Paired axial CT (left) and PSMA PET (right), 18F-PSMA tracer.
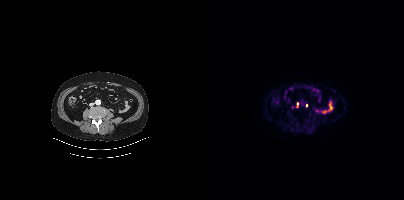
Coordinates are pixels of the whole 404×200 image, on the PET (right) panel. (showing 1 of 2 foci) Small PSMA-avid focus (2 to 4 PET voxels across) near (center x, center y): (297, 105).